modality: PSMA PET/CT | tracer: 18F | view: axial | PET matrix: 200×200
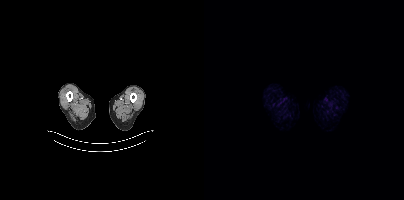
This slice has no annotated PSMA-avid lesion.